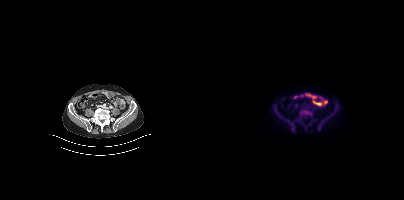
- Two-panel axial: CT | PSMA PET, [18F]PSMA-1007 tracer
- slice position z = -675 mm
Findings: Negative for PSMA-avid disease on this slice.